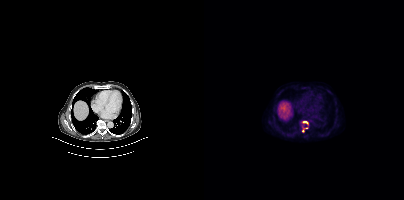
- Left: CT. Right: PSMA PET, same axial level, 18F tracer
- slice position z = -1112 mm
Findings: Coordinates are pixels of the whole 404×200 image, on the PET (right) panel. PSMA-avid tumor lesion bounding boxes (x1, y1, x2, y2): x1=302 y1=121 x2=308 y2=124 / x1=302 y1=127 x2=307 y2=132.